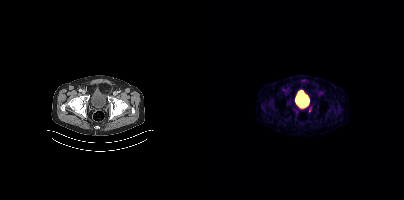
Technique: Paired axial CT (left) and PSMA PET (right), [68Ga]Ga-PSMA-11 tracer.
Findings: Coordinates are pixels of the whole 404×200 image, on the PET (right) panel. Small PSMA-avid focus (2 to 4 PET voxels across) near (center x, center y): (309, 110).